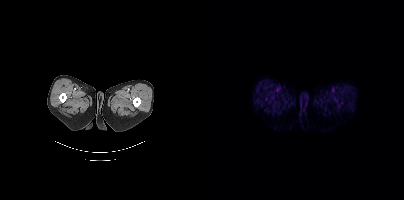
Left: CT. Right: PSMA PET, same axial level, 18F tracer. Slice position z = -556 mm. PET matrix 200×200, 4.1 mm in-plane voxel size. Negative for PSMA-avid disease on this slice.